- Paired axial CT (left) and PSMA PET (right), 18F-PSMA tracer
- head region blanked for anonymization (face removed)
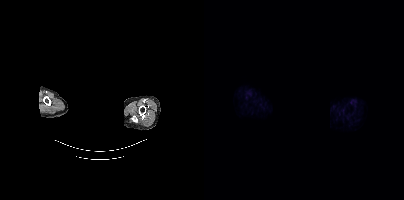
Findings: Negative for PSMA-avid disease on this slice.